- Paired axial CT (left) and PSMA PET (right), 18F-PSMA tracer
- acquired on Siemens Biograph mCT Flow 20
- slice position z = -42 mm
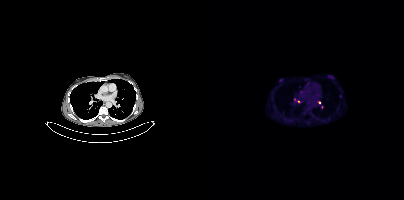
Findings: Coordinates are pixels of the whole 404×200 image, on the PET (right) panel. (showing 5 of 8 foci) Small PSMA-avid foci (2 to 4 PET voxels across) near (center x, center y): (340, 96) / (307, 83) / (294, 99) / (298, 101) / (319, 102).